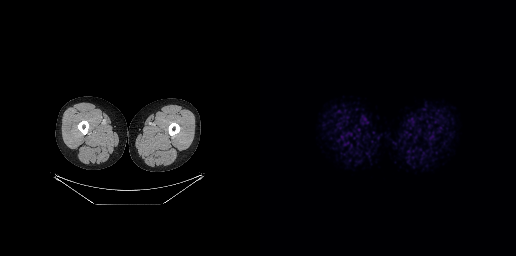
{"modality":"PSMA PET/CT","view":"axial","tracer":"68Ga-PSMA","image_size":[516,256],"boxes_on":"pet_panel","coord_format":"x0,y0,x1,y1","psma_avid_lesions":false}